Technique: Paired axial CT (left) and PSMA PET (right), 18F tracer. acquired on Siemens Biograph mCT Flow 20. slice position z = -311 mm.
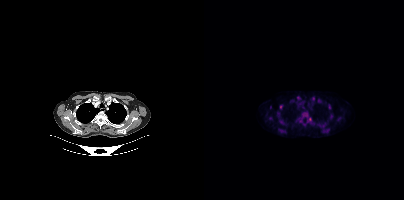
Findings: Coordinates are pixels of the whole 404×200 image, on the PET (right) panel. (showing 3 of 6 foci) Small PSMA-avid foci (2 to 4 PET voxels across) near (center x, center y): (281, 106); (331, 116); (309, 119).